modality: PSMA PET/CT | tracer: 18F-PSMA | view: axial
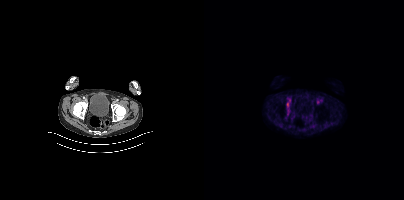
No PSMA-avid tumor lesions on this slice.